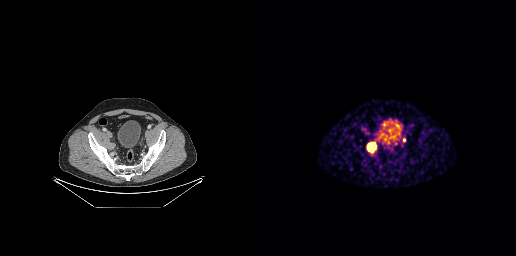
Coordinates are pixels of the whole 516×256 image, on the PET (right) panel. PSMA-avid tumor lesion bounding box (x0,y0,x1,y1): [366,141,376,153]. Small PSMA-avid focus (2 to 4 PET voxels across) near (center x, center y): (404, 139). Paired axial CT (left) and PSMA PET (right), 68Ga tracer. Acquired on GE Discovery 690. Slice position z = -854 mm.